Left: CT. Right: PSMA PET, same axial level, 18F tracer. Acquired on Siemens Biograph mCT Flow 20. Slice position z = -1373 mm.
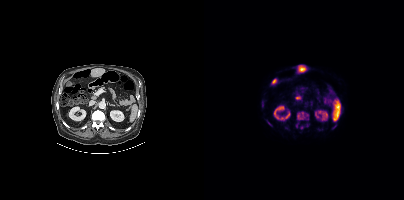
Coordinates are pixels of the whole 404×200 image, on the PET (right) panel. PSMA-avid tumor lesion bounding boxes (partial; 1 more focus not listed):
| # | x0 | y0 | x1 | y1 |
|---|---|---|---|---|
| 1 | 296 | 111 | 309 | 120 |
| 2 | 296 | 96 | 300 | 99 |
| 3 | 296 | 122 | 298 | 127 |
Small PSMA-avid foci (2 to 4 PET voxels across) near (center x, center y): (301, 127); (307, 125).